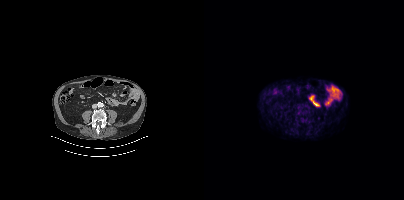
Technique: Left: CT. Right: PSMA PET, same axial level, 18F tracer. acquired on Siemens Biograph mCT Flow 20. slice 139 of 427. PET matrix 200×200, 4.1 mm in-plane voxel size.
Findings: Negative for PSMA-avid disease on this slice.